Technique: Left: CT. Right: PSMA PET, same axial level, 18F-PSMA tracer. slice 360 of 442. PET matrix 200×200, 4.1 mm in-plane voxel size.
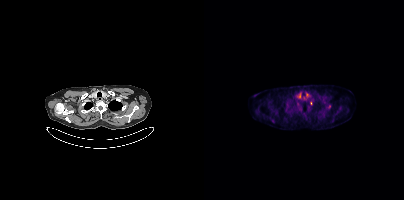
Findings: Coordinates are pixels of the whole 404×200 image, on the PET (right) panel. Small PSMA-avid foci (2 to 4 PET voxels across) near (center x, center y): (329, 106) | (310, 103).